modality: PSMA PET/CT | tracer: 18F | view: axial | PET matrix: 200×200
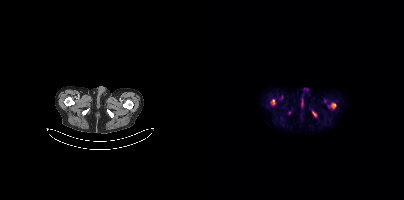
Coordinates are pixels of the whole 404×200 image, on the PET (right) panel. (showing 4 of 5 foci) PSMA-avid tumor lesion bounding boxes (x0, y0)-(x1, y1): (271, 99)-(275, 104) | (332, 103)-(335, 107) | (312, 112)-(316, 116). Small PSMA-avid focus (2 to 4 PET voxels across) near (center x, center y): (289, 112).